- Left: CT. Right: PSMA PET, same axial level, [18F]PSMA-1007 tracer
- a rectangle over the head was blacked out to remove identifiable facial features
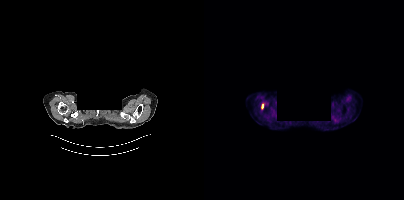
Findings: Coordinates are pixels of the whole 404×200 image, on the PET (right) panel. PSMA-avid tumor lesion bounding box (x1, y1, x2, y2): x1=262 y1=104 x2=263 y2=108.